- Left: CT. Right: PSMA PET, same axial level, [18F]PSMA-1007 tracer
- acquired on Siemens Biograph mCT Flow 20
- PET matrix 200×200, 4.1 mm in-plane voxel size
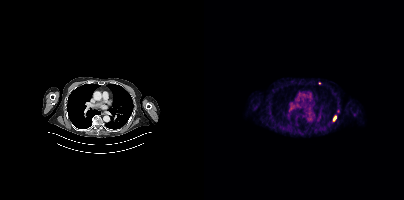
Findings: Coordinates are pixels of the whole 404×200 image, on the PET (right) panel. (showing 1 of 2 foci) PSMA-avid tumor lesion bounding box (x0, y0)-(x1, y1): (333, 116)-(336, 120).